Paired axial CT (left) and PSMA PET (right), 18F tracer. Acquired on Siemens Biograph mCT Flow 20. PET matrix 200×200, 4.1 mm in-plane voxel size.
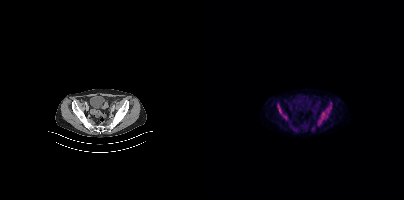
Coordinates are pixels of the whole 404×200 image, on the PET (right) panel. (showing 4 of 7 foci) PSMA-avid tumor lesion bounding boxes (x0,y0,x1,y1): [278,109,287,119], [320,112,325,123], [327,108,328,112]. Small PSMA-avid focus (2 to 4 PET voxels across) near (center x, center y): (330, 107).